modality: PSMA PET/CT | tracer: 18F | view: axial | PET matrix: 200×200
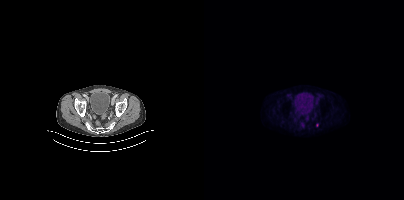
Only PSMA-avid lesion pieces thinner than 2 PET voxels on this slice (not listed).